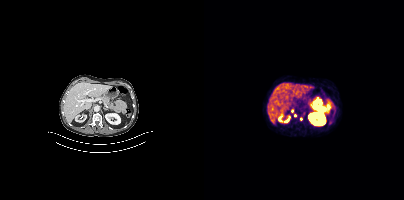
Coordinates are pixels of the whole 404×200 image, on the PET (right) panel. (showing 3 of 4 foci) Small PSMA-avid foci (2 to 4 PET voxels across) near (center x, center y): (295, 115); (300, 119); (292, 110). Left: CT. Right: PSMA PET, same axial level, [68Ga]Ga-PSMA-11 tracer. Slice 180 of 373. PET matrix 200×200, 4.1 mm in-plane voxel size.